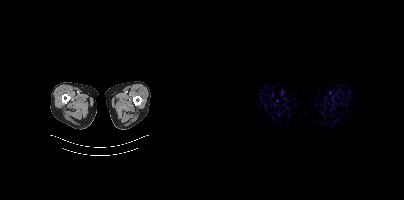
Negative for PSMA-avid disease on this slice.